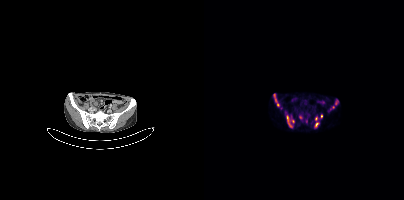
Left: CT. Right: PSMA PET, same axial level, [68Ga]Ga-PSMA-11 tracer. PET matrix 200×200, 4.1 mm in-plane voxel size.
Coordinates are pixels of the whole 404×200 image, on the PET (right) panel. PSMA-avid tumor lesion bounding boxes (partial; 3 more foci not listed):
| # | x0 | y0 | x1 | y1 |
|---|---|---|---|---|
| 1 | 274 | 94 | 279 | 106 |
| 2 | 287 | 116 | 289 | 123 |
Small PSMA-avid foci (2 to 4 PET voxels across) near (center x, center y): (336, 102); (333, 107); (316, 124).